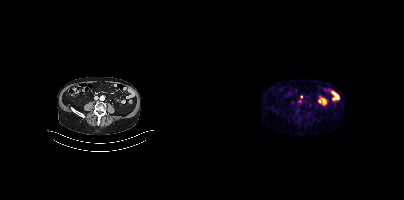
Coordinates are pixels of the whole 404×200 image, on the PET (right) panel. (showing 1 of 2 foci) Small PSMA-avid focus (2 to 4 PET voxels across) near (center x, center y): (301, 97). Two-panel axial: CT | PSMA PET, 68Ga-PSMA tracer. PET matrix 200×200, 4.1 mm in-plane voxel size.